Paired axial CT (left) and PSMA PET (right), [18F]PSMA-1007 tracer. Slice 145 of 454.
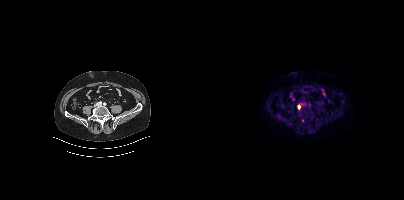
Coordinates are pixels of the whole 404×200 image, on the PET (right) panel. Small PSMA-avid focus (2 to 4 PET voxels across) near (center x, center y): (298, 106).